Left: CT. Right: PSMA PET, same axial level, 68Ga tracer. Acquired on Siemens Biograph 64-4R TruePoint. Slice position z = -206 mm.
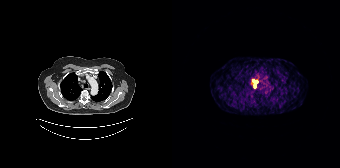
Coordinates are pixels of the whole 340×168 image, on the PET (right) panel. PSMA-avid tumor lesion bounding boxes:
| # | x0 | y0 | x1 | y1 |
|---|---|---|---|---|
| 1 | 252 | 80 | 257 | 87 |